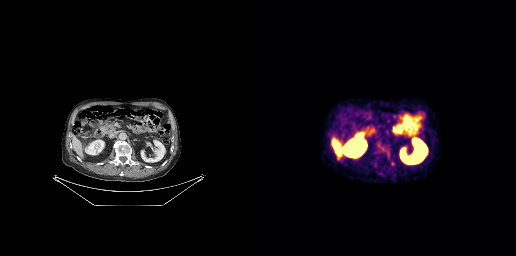
modality: PSMA PET/CT | tracer: 18F | view: axial | PET matrix: 256×256
This slice has no annotated PSMA-avid lesion.